- Left: CT. Right: PSMA PET, same axial level, 18F-PSMA tracer
- acquired on Siemens Biograph mCT Flow 20
- PET matrix 200×200, 4.1 mm in-plane voxel size
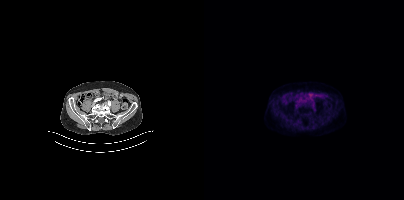
Findings: No PSMA-avid tumor lesions on this slice.